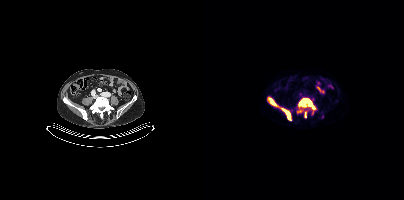
Coordinates are pixels of the whole 404×200 image, on the PET (right) panel. PSMA-avid tumor lesion bounding boxes (x0, y0)-(x1, y1): (299, 98)-(315, 108) | (281, 108)-(291, 120) | (269, 98)-(278, 106) | (297, 109)-(303, 112) | (304, 113)-(306, 117). Small PSMA-avid focus (2 to 4 PET voxels across) near (center x, center y): (312, 112).
modality: PSMA PET/CT | tracer: 18F-PSMA | view: axial